Technique: Two-panel axial: CT | PSMA PET, 18F tracer. slice position z = -879 mm.
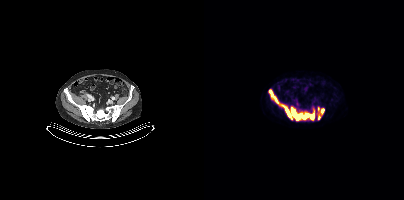
Findings: Coordinates are pixels of the whole 404×200 image, on the PET (right) panel. PSMA-avid tumor lesion bounding box (x0, y0)-(x1, y1): (269, 89)-(314, 120). Small PSMA-avid foci (2 to 4 PET voxels across) near (center x, center y): (323, 110); (319, 117).